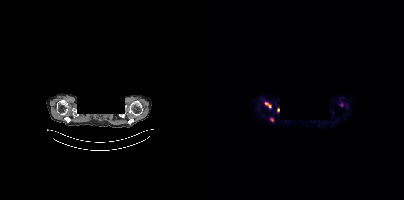
Findings: Coordinates are pixels of the whole 404×200 image, on the PET (right) panel. PSMA-avid tumor lesion bounding boxes (x0,y0,x1,y1): [264,102,271,108] [277,108,279,112]. Small PSMA-avid foci (2 to 4 PET voxels across) near (center x, center y): (271, 119) (341, 105).
- head region blanked for anonymization (face removed)
- Two-panel axial: CT | PSMA PET, [18F]PSMA-1007 tracer
- slice position z = -428 mm